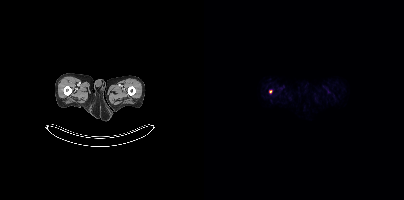
Coordinates are pixels of the whole 404×200 image, on the PET (right) panel. Small PSMA-avid focus (2 to 4 PET voxels across) near (center x, center y): (270, 91). Paired axial CT (left) and PSMA PET (right), 18F-PSMA tracer. Acquired on Siemens Biograph mCT Flow 20.